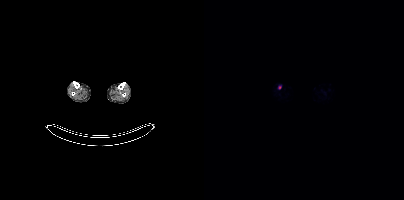
Findings: Coordinates are pixels of the whole 404×200 image, on the PET (right) panel. Small PSMA-avid focus (2 to 4 PET voxels across) near (center x, center y): (279, 87).
Technique: Left: CT. Right: PSMA PET, same axial level, 18F-PSMA tracer. acquired on Siemens Biograph mCT Flow 20. slice 160 of 963. PET matrix 200×200, 4.1 mm in-plane voxel size.